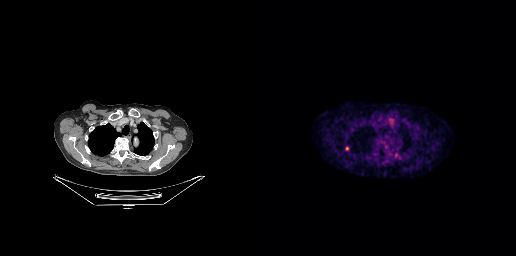
- Paired axial CT (left) and PSMA PET (right), 18F-PSMA tracer
- acquired on GE Discovery 690
- slice position z = -307 mm
Findings: Coordinates are pixels of the whole 516×256 image, on the PET (right) panel. PSMA-avid tumor lesion bounding boxes (x0, y0)-(x1, y1): (391, 152)-(401, 159) | (345, 146)-(348, 150).